Paired axial CT (left) and PSMA PET (right), 18F tracer. A black rectangle in this scan is a privacy mask, not anatomy.
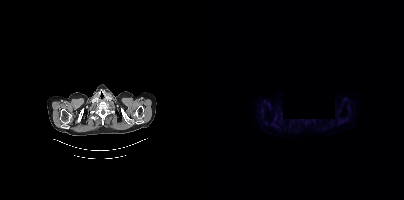
Negative for PSMA-avid disease on this slice.